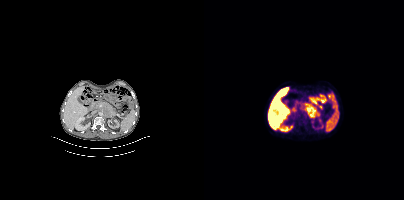
Coordinates are pixels of the whole 404×200 image, on the PET (right) panel. PSMA-avid tumor lesion bounding box (x0,y0,x1,y1): [305,103,318,118].